- Left: CT. Right: PSMA PET, same axial level, 18F tracer
- acquired on Siemens Biograph 64-4R TruePoint
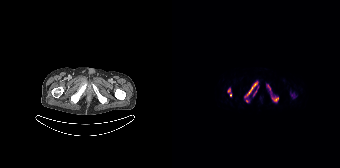
Findings: Coordinates are pixels of the whole 340×168 image, on the PET (right) panel. PSMA-avid tumor lesion bounding boxes (x0, y0)-(x1, y1): (244, 81)-(258, 102) | (267, 84)-(278, 102) | (290, 92)-(296, 98) | (227, 88)-(231, 96).